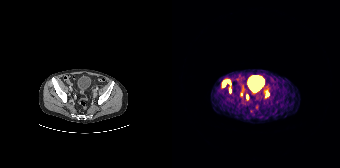
Coordinates are pixels of the whole 340×168 image, on the PET (right) panel. PSMA-avid tumor lesion bounding boxes (x1, y1, x2, y2): x1=222 y1=80 x2=225 y2=87; x1=266 y1=91 x2=269 y2=97; x1=227 y1=80 x2=230 y2=85; x1=229 y1=88 x2=231 y2=92; x1=246 y1=95 x2=248 y2=99. Small PSMA-avid focus (2 to 4 PET voxels across) near (center x, center y): (241, 94).